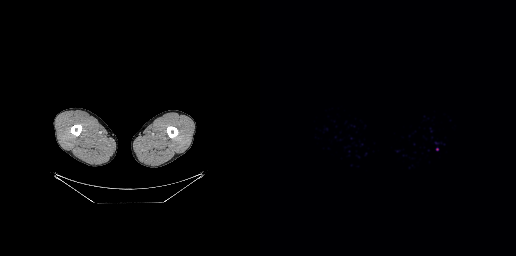
modality: PSMA PET/CT | tracer: 18F-PSMA | view: axial | PET matrix: 256×256
No tumor lesions annotated on this slice.